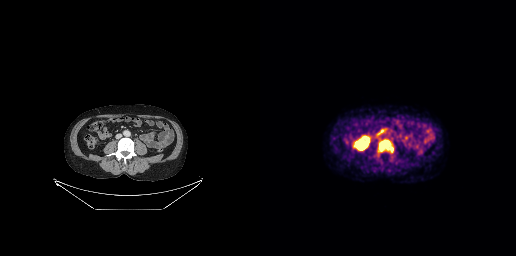
Paired axial CT (left) and PSMA PET (right), [18F]PSMA-1007 tracer. PET matrix 256×256, 2.7 mm in-plane voxel size. Coordinates are pixels of the whole 516×256 image, on the PET (right) panel. PSMA-avid tumor lesion bounding box (x1, y1, x2, y2): x1=378 y1=139 x2=393 y2=152.